Technique: Two-panel axial: CT | PSMA PET, [18F]PSMA-1007 tracer. acquired on Siemens Biograph mCT Flow 20.
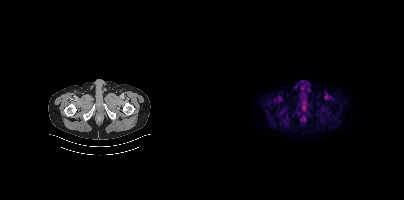
Findings: Negative for PSMA-avid disease on this slice.